Technique: Paired axial CT (left) and PSMA PET (right), 18F tracer. acquired on Siemens Biograph mCT Flow 20. PET matrix 200×200, 4.1 mm in-plane voxel size.
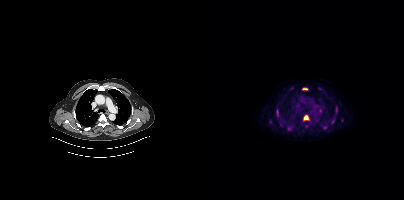
Findings: Coordinates are pixels of the whole 404×200 image, on the PET (right) panel. (showing 10 of 11 foci) PSMA-avid tumor lesion bounding boxes (x0, y0)-(x1, y1): (303, 115)-(309, 120) / (335, 106)-(337, 115) / (322, 125)-(327, 129) / (287, 127)-(292, 131) / (304, 124)-(309, 128) / (302, 88)-(307, 90) / (276, 109)-(278, 116). Small PSMA-avid foci (2 to 4 PET voxels across) near (center x, center y): (342, 120) / (332, 122) / (270, 121).